Left: CT. Right: PSMA PET, same axial level, [68Ga]Ga-PSMA-11 tracer. Slice 273 of 299. The head region is masked for de-identification.
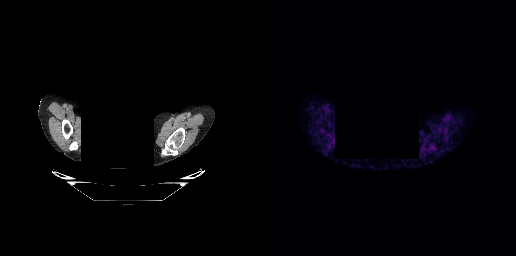
This slice has no annotated PSMA-avid lesion.